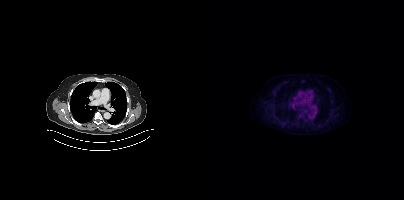
Findings: No PSMA-avid tumor lesions on this slice.
Technique: Two-panel axial: CT | PSMA PET, [18F]PSMA-1007 tracer.